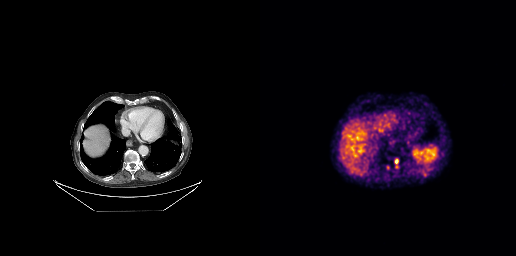
- Left: CT. Right: PSMA PET, same axial level, 68Ga tracer
Findings: Coordinates are pixels of the whole 516×256 image, on the PET (right) panel. (showing 5 of 6 foci) PSMA-avid tumor lesion bounding box (x0,y0,x1,y1): [386,165,389,169]. Small PSMA-avid foci (2 to 4 PET voxels across) near (center x, center y): (424, 175); (395, 166); (438, 157); (396, 161).